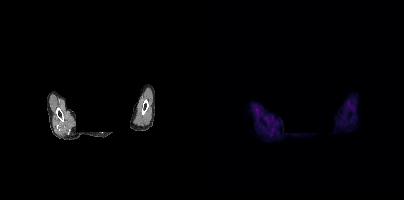
{"image_size":[404,200],"boxes_on":"pet_panel","coord_format":"x0,y0,x1,y1","psma_avid_lesions":false,"de-identification":"facial region redacted","modality":"PSMA PET/CT","view":"axial","tracer":"18F"}